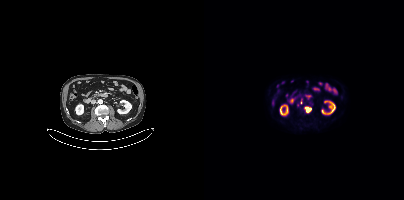
modality: PSMA PET/CT | tracer: [18F]PSMA-1007 | view: axial
Coordinates are pixels of the whole 404×200 image, on the PET (right) panel. (showing 2 of 3 foci) PSMA-avid tumor lesion bounding boxes (x0,y0,x1,y1): [305,106,309,110] [301,99,302,103].